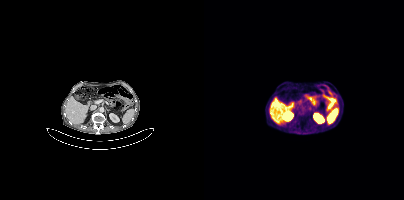
Two-panel axial: CT | PSMA PET, [68Ga]Ga-PSMA-11 tracer. Acquired on Siemens Biograph mCT Flow 20. PET matrix 200×200, 4.1 mm in-plane voxel size. No tumor lesions annotated on this slice.